Technique: Left: CT. Right: PSMA PET, same axial level, 18F-PSMA tracer. acquired on Siemens Biograph mCT Flow 20. slice position z = -806 mm. PET matrix 200×200, 4.1 mm in-plane voxel size.
Note: De-identified by setting a box covering the face to black before release.
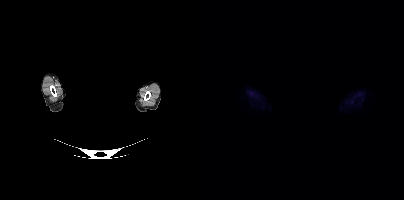
Findings: No tumor lesions annotated on this slice.